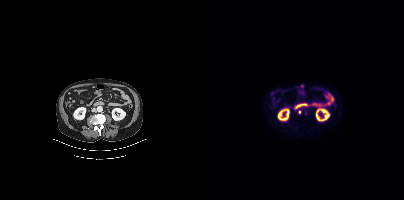
{"modality":"PSMA PET/CT","view":"axial","tracer":"18F-PSMA","image_size":[404,200],"boxes_on":"pet_panel","coord_format":"x0,y0,x1,y1","lesion_bboxes":[],"small_foci_centers":[[299,111]]}